modality: PSMA PET/CT | tracer: [18F]PSMA-1007 | view: axial
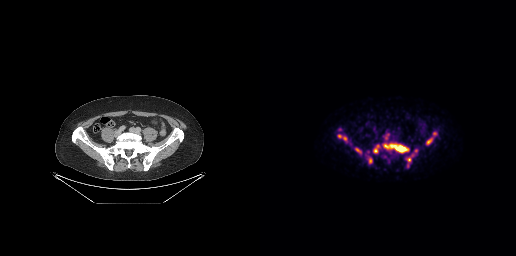
Coordinates are pixels of the whole 516×256 image, on the PET (right) panel. (showing 11 of 13 foci) PSMA-avid tumor lesion bounding boxes (x1, y1, x2, y2): x1=383 y1=143 x2=409 y2=153; x1=365 y1=150 x2=372 y2=163; x1=425 y1=137 x2=432 y2=145; x1=355 y1=148 x2=362 y2=155; x1=338 y1=134 x2=347 y2=141; x1=373 y1=145 x2=379 y2=153; x1=406 y1=154 x2=413 y2=161. Small PSMA-avid foci (2 to 4 PET voxels across) near (center x, center y): (434, 133); (416, 150); (386, 138); (387, 134).